Technique: Paired axial CT (left) and PSMA PET (right), [18F]PSMA-1007 tracer. PET matrix 200×200, 4.1 mm in-plane voxel size.
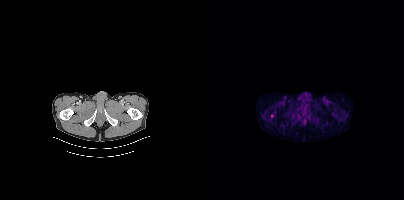
Findings: Coordinates are pixels of the whole 404×200 image, on the PET (right) panel. PSMA-avid tumor lesion bounding box (x1, y1, x2, y2): x1=270 y1=114 x2=273 y2=118.